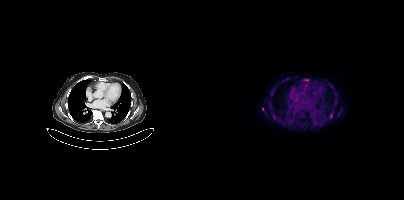
Coordinates are pixels of the whole 404×200 image, on the PET (right) panel. (showing 4 of 6 foci) PSMA-avid tumor lesion bounding box (x0,y0,x1,y1): [273,115,275,119]. Small PSMA-avid foci (2 to 4 PET voxels across) near (center x, center y): (307, 79), (271, 94), (262, 109).
modality: PSMA PET/CT | tracer: [18F]PSMA-1007 | view: axial